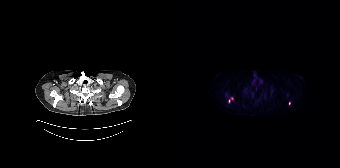
Coordinates are pixels of the whole 340×168 image, on the PET (right) panel. (showing 2 of 3 foci) PSMA-avid tumor lesion bounding box (x0,y0,x1,y1): [228,97,233,103]. Small PSMA-avid focus (2 to 4 PET voxels across) near (center x, center y): (289, 103).